- Left: CT. Right: PSMA PET, same axial level, 18F-PSMA tracer
- slice position z = -198 mm
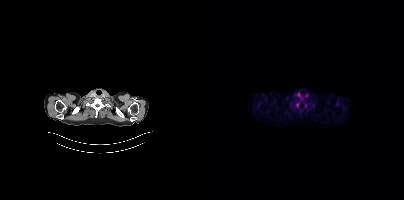
Findings: Negative for PSMA-avid disease on this slice.